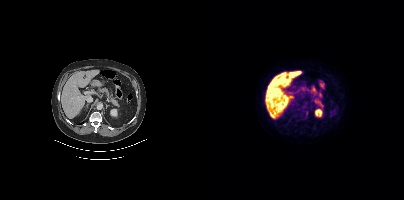
{"modality":"PSMA PET/CT","view":"axial","tracer":"[18F]PSMA-1007","image_size":[404,200],"boxes_on":"pet_panel","coord_format":"x0,y0,x1,y1","lesion_bboxes":[],"small_foci_centers":[[306,112]]}